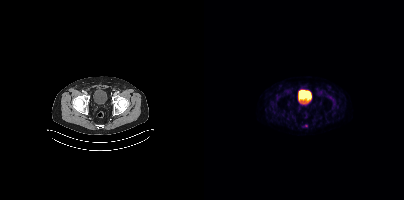
Technique: Two-panel axial: CT | PSMA PET, 68Ga-PSMA tracer. PET matrix 200×200, 4.1 mm in-plane voxel size.
Findings: Only PSMA-avid lesion pieces thinner than 2 PET voxels on this slice (not listed).